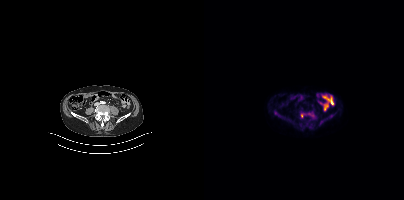
Findings: Coordinates are pixels of the whole 404×200 image, on the PET (right) panel. (showing 4 of 5 foci) Small PSMA-avid foci (2 to 4 PET voxels across) near (center x, center y): (311, 115); (275, 113); (307, 113); (301, 115).
Technique: Paired axial CT (left) and PSMA PET (right), [18F]PSMA-1007 tracer. acquired on Siemens Biograph mCT Flow 20.